- Paired axial CT (left) and PSMA PET (right), 68Ga-PSMA tracer
- PET matrix 168×168, 4.1 mm in-plane voxel size
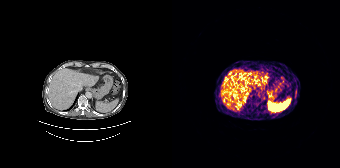
Findings: Coordinates are pixels of the whole 340×168 image, on the PET (right) panel. PSMA-avid tumor lesion bounding box (x0, y0)-(x1, y1): (295, 89)-(296, 94).